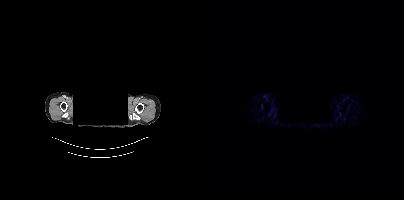
{"modality":"PSMA PET/CT","view":"axial","tracer":"[68Ga]Ga-PSMA-11","image_size":[404,200],"boxes_on":"pet_panel","coord_format":"x0,y0,x1,y1","redaction":"privacy mask over head","psma_avid_lesions":false}